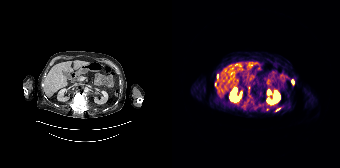
Two-panel axial: CT | PSMA PET, 68Ga-PSMA tracer. Slice 115 of 195. Coordinates are pixels of the whole 340×168 image, on the PET (right) panel. (showing 3 of 4 foci) Small PSMA-avid foci (2 to 4 PET voxels across) near (center x, center y): (292, 81) / (217, 76) / (277, 109).